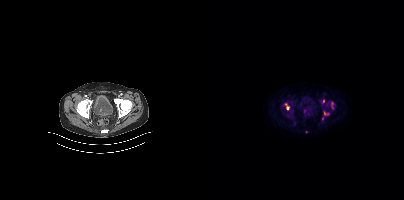
Left: CT. Right: PSMA PET, same axial level, 18F tracer. Slice 81 of 413.
Coordinates are pixels of the whole 404×200 image, on the PET (right) panel. PSMA-avid tumor lesion bounding boxes:
| # | x0 | y0 | x1 | y1 |
|---|---|---|---|---|
| 1 | 283 | 104 | 289 | 109 |
| 2 | 324 | 112 | 328 | 114 |
Small PSMA-avid foci (2 to 4 PET voxels across) near (center x, center y): (323, 101); (322, 118); (332, 103); (306, 131).